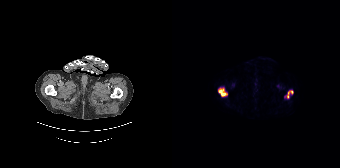
Paired axial CT (left) and PSMA PET (right), 18F tracer. PET matrix 168×168, 4.1 mm in-plane voxel size. Coordinates are pixels of the whole 340×168 image, on the PET (right) panel. PSMA-avid tumor lesion bounding boxes (x1, y1, x2, y2): x1=218 y1=87 x2=227 y2=96 / x1=287 y1=90 x2=293 y2=98.